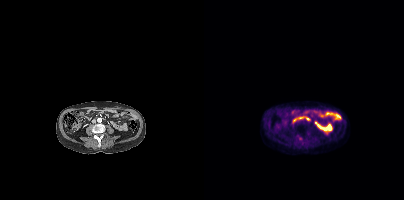
{"image_size":[404,200],"boxes_on":"pet_panel","coord_format":"x0,y0,x1,y1","lesion_bboxes":[],"small_foci_centers":[[300,138]],"modality":"PSMA PET/CT","view":"axial","tracer":"18F"}